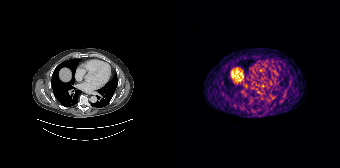
- Paired axial CT (left) and PSMA PET (right), 68Ga tracer
- acquired on Siemens Biograph 64-4R TruePoint
- slice 136 of 195
- PET matrix 168×168, 4.1 mm in-plane voxel size
Findings: Only PSMA-avid lesion pieces thinner than 2 PET voxels on this slice (not listed).